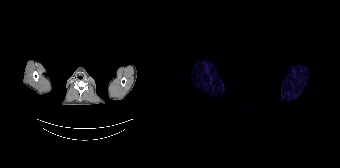
Technique: Left: CT. Right: PSMA PET, same axial level, [68Ga]Ga-PSMA-11 tracer. acquired on Siemens Biograph 64-4R TruePoint. slice position z = -38 mm.
Note: A rectangular privacy mask was applied before release.
Findings: No tumor lesions annotated on this slice.